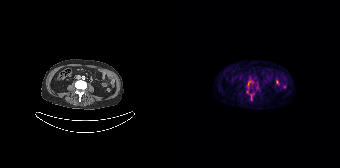
Coordinates are pixels of the whole 340×168 image, on the PET (right) panel. (showing 1 of 3 foci) PSMA-avid tumor lesion bounding box (x1, y1, x2, y2): x1=248 y1=81 x2=250 y2=85. Paired axial CT (left) and PSMA PET (right), 68Ga tracer. PET matrix 168×168, 4.1 mm in-plane voxel size.